- Left: CT. Right: PSMA PET, same axial level, 18F-PSMA tracer
- acquired on Siemens Biograph mCT Flow 20
- slice position z = -644 mm
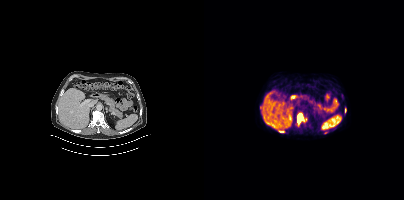
Findings: Coordinates are pixels of the whole 404×200 image, on the PET (right) panel. (showing 1 of 2 foci) PSMA-avid tumor lesion bounding box (x0, y0)-(x1, y1): (297, 113)-(304, 124).